Paired axial CT (left) and PSMA PET (right), 18F tracer. PET matrix 200×200, 4.1 mm in-plane voxel size.
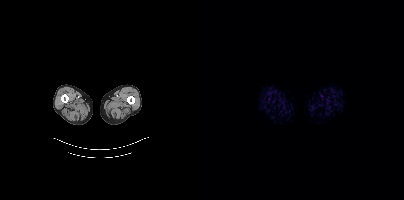
This slice has no annotated PSMA-avid lesion.